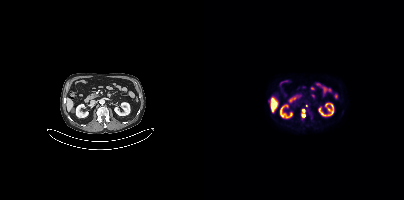
Findings: Coordinates are pixels of the whole 404×200 image, on the PET (right) panel. (showing 1 of 2 foci) Small PSMA-avid focus (2 to 4 PET voxels across) near (center x, center y): (302, 111).
Technique: Two-panel axial: CT | PSMA PET, 18F-PSMA tracer. PET matrix 200×200, 4.1 mm in-plane voxel size.